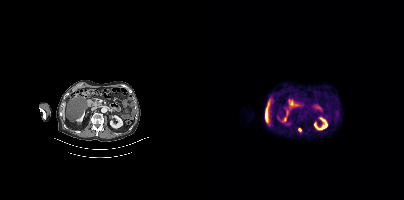
Two-panel axial: CT | PSMA PET, 18F-PSMA tracer. Slice position z = -16 mm. Coordinates are pixels of the whole 404×200 image, on the PET (right) panel. PSMA-avid tumor lesion bounding box (x0, y0)-(x1, y1): (298, 128)-(301, 132).